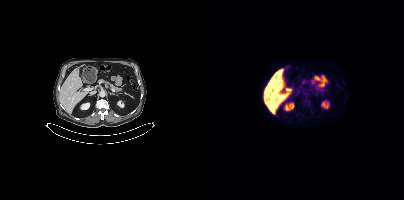
Negative for PSMA-avid disease on this slice.